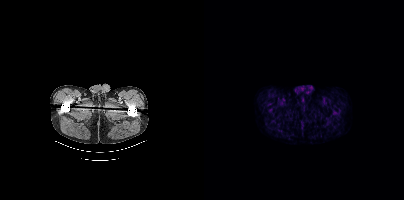
No PSMA-avid tumor lesions on this slice.